Left: CT. Right: PSMA PET, same axial level, 18F-PSMA tracer. Acquired on Siemens Biograph mCT Flow 20. Slice 131 of 405. PET matrix 200×200, 4.1 mm in-plane voxel size.
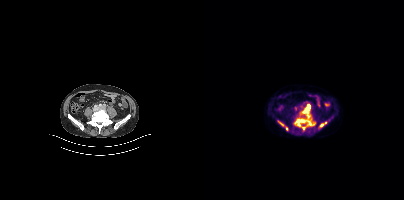
Coordinates are pixels of the whole 404×200 image, on the PET (right) panel. PSMA-avid tumor lesion bounding boxes:
| # | x0 | y0 | x1 | y1 |
|---|---|---|---|---|
| 1 | 295 | 105 | 314 | 126 |
Small PSMA-avid foci (2 to 4 PET voxels across) near (center x, center y): (321, 125); (303, 128); (281, 124); (286, 128); (325, 122).